modality: PSMA PET/CT | tracer: 18F | view: axial | PET matrix: 200×200
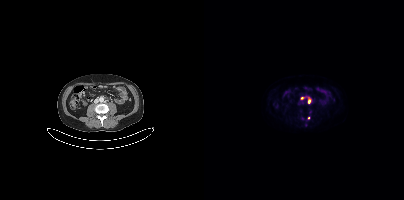
Coordinates are pixels of the whole 404×200 image, on the PET (right) panel. (showing 3 of 4 foci) Small PSMA-avid foci (2 to 4 PET voxels across) near (center x, center y): (302, 98) / (310, 99) / (308, 118).